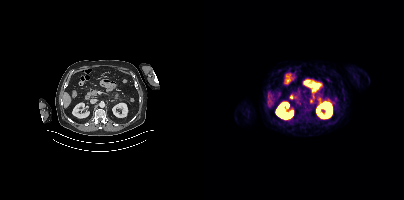
No tumor lesions annotated on this slice.